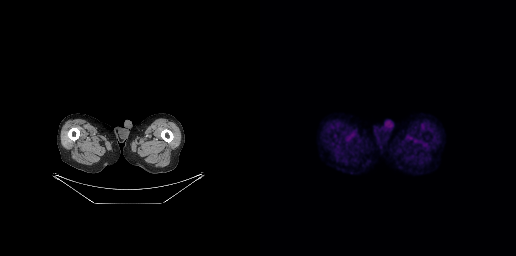
Left: CT. Right: PSMA PET, same axial level, 18F-PSMA tracer. No PSMA-avid tumor lesions on this slice.